Technique: Two-panel axial: CT | PSMA PET, 18F tracer. PET matrix 200×200, 4.1 mm in-plane voxel size.
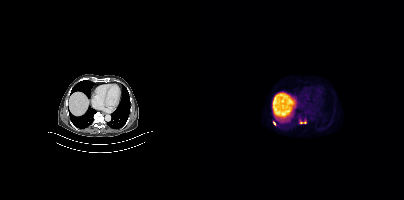
Findings: Coordinates are pixels of the whole 404×200 image, on the PET (right) panel. PSMA-avid tumor lesion bounding boxes (x1, y1, x2, y2): x1=300 y1=120 x2=306 y2=123 / x1=273 y1=120 x2=276 y2=125.